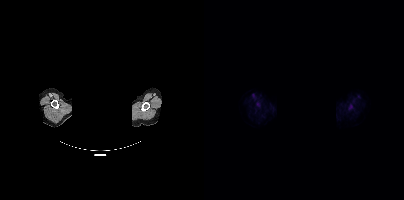
Technique: Left: CT. Right: PSMA PET, same axial level, 18F-PSMA tracer. acquired on Siemens Biograph mCT Flow 20. slice 432 of 464.
Note: The head region is masked for de-identification.
Findings: Coordinates are pixels of the whole 404×200 image, on the PET (right) panel. PSMA-avid tumor lesion bounding box (x0,y0,x1,y1): [349,104,353,108].